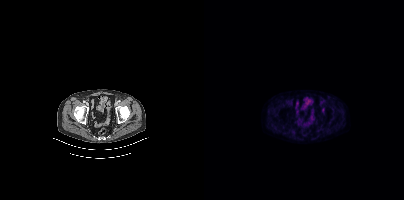
Coordinates are pixels of the whole 404×200 image, on the PET (right) panel. Small PSMA-avid focus (2 to 4 PET voxels across) near (center x, center y): (323, 109). Left: CT. Right: PSMA PET, same axial level, 18F tracer. Acquired on Siemens Biograph mCT Flow 20.